- Paired axial CT (left) and PSMA PET (right), 18F-PSMA tracer
- slice 36 of 963
- PET matrix 200×200, 4.1 mm in-plane voxel size
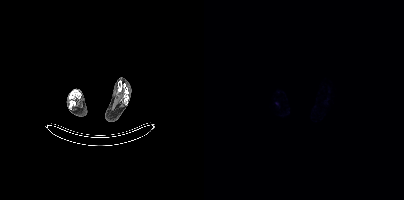
Findings: No PSMA-avid tumor lesions on this slice.